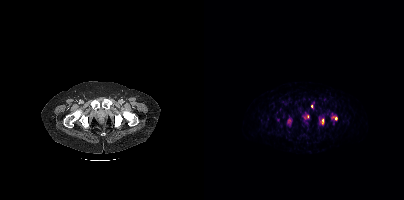
Coordinates are pixels of the whole 404×200 image, on the PET (right) panel. (showing 3 of 4 foci) PSMA-avid tumor lesion bounding box (x0,y0,x1,y1): [319,118,324,124]. Small PSMA-avid foci (2 to 4 PET voxels across) near (center x, center y): (336, 118), (311, 106).